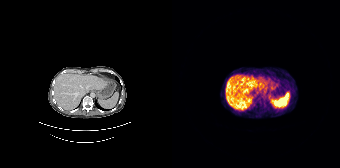
{"image_size":[340,168],"boxes_on":"pet_panel","coord_format":"x0,y0,x1,y1","psma_avid_lesions":false,"modality":"PSMA PET/CT","view":"axial","tracer":"68Ga"}